Technique: Two-panel axial: CT | PSMA PET, [18F]PSMA-1007 tracer. PET matrix 200×200, 4.1 mm in-plane voxel size.
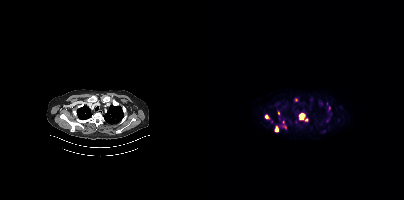
Findings: Coordinates are pixels of the whole 404×200 image, on the PET (right) panel. (showing 8 of 11 foci) PSMA-avid tumor lesion bounding boxes (x0, y0)-(x1, y1): (299, 113)-(307, 121) | (274, 126)-(278, 131) | (265, 115)-(269, 118). Small PSMA-avid foci (2 to 4 PET voxels across) near (center x, center y): (329, 107) | (321, 103) | (278, 113) | (296, 99) | (285, 126).